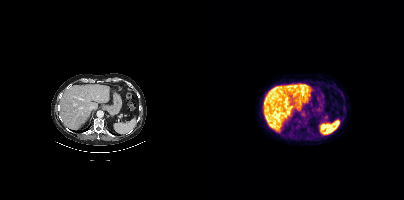
No tumor lesions annotated on this slice.